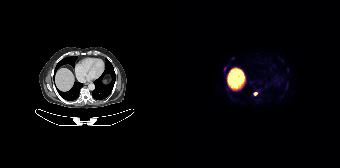
Coordinates are pixels of the whole 340×168 image, on the PET (right) panel. PSMA-avid tumor lesion bounding boxes (x0,y0,x1,y1): [253,92,257,95]; [223,67,226,72]. Small PSMA-avid focus (2 to 4 PET voxels across) near (center x, center y): (226, 88).